Technique: Paired axial CT (left) and PSMA PET (right), 68Ga tracer. PET matrix 200×200, 4.1 mm in-plane voxel size.
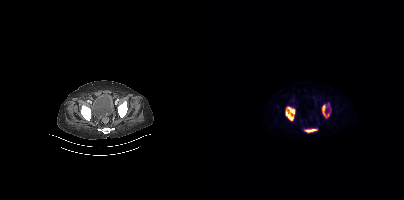
Findings: No PSMA-avid tumor lesions on this slice.